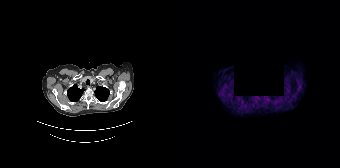
Coordinates are pixels of the whole 340×168 image, on the PET (right) panel. Small PSMA-avid focus (2 to 4 PET voxels across) near (center x, center y): (267, 99). A rectangular privacy mask was applied before release. Two-panel axial: CT | PSMA PET, 68Ga-PSMA tracer. Acquired on Siemens Biograph 64-4R TruePoint. Slice position z = -834 mm. PET matrix 168×168, 4.1 mm in-plane voxel size.